modality: PSMA PET/CT | tracer: 68Ga-PSMA | view: axial
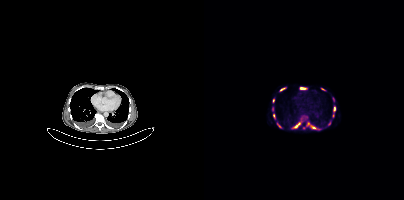
Coordinates are pixels of the whole 404×200 image, on the PET (right) panel. (showing 12 of 16 foci) PSMA-avid tumor lesion bounding boxes (x1, y1, x2, y2): x1=294 y1=122 x2=300 y2=128 / x1=311 y1=125 x2=316 y2=129 / x1=300 y1=87 x2=305 y2=89 / x1=333 y1=106 x2=335 y2=110 / x1=280 y1=88 x2=284 y2=90 / x1=321 y1=88 x2=325 y2=90. Small PSMA-avid foci (2 to 4 PET voxels across) near (center x, center y): (272, 108) / (333, 115) / (280, 126) / (273, 115) / (308, 123) / (273, 100).